Left: CT. Right: PSMA PET, same axial level, 18F-PSMA tracer. Slice 168 of 454.
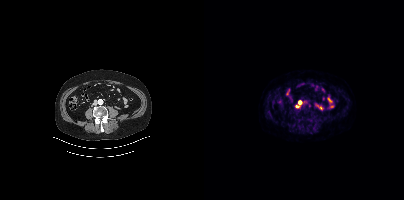
Coordinates are pixels of the whole 404×200 image, on the PET (right) panel. Small PSMA-avid foci (2 to 4 PET voxels across) near (center x, center y): (300, 102); (296, 106).